Left: CT. Right: PSMA PET, same axial level, [18F]PSMA-1007 tracer. Acquired on Siemens Biograph mCT Flow 20. Slice 133 of 395.
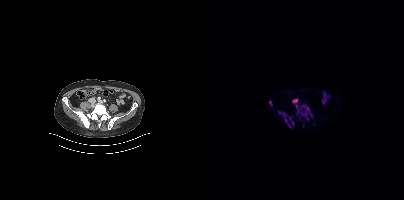
Coordinates are pixels of the whole 404×200 image, on the PET (right) panel. (showing 6 of 9 foci) PSMA-avid tumor lesion bounding boxes (x0,y0,x1,y1): [297,105,312,117], [285,118,294,127], [292,98,298,104], [279,112,286,117], [269,101,272,105]. Small PSMA-avid focus (2 to 4 PET voxels across) near (center x, center y): (303, 125).